- Left: CT. Right: PSMA PET, same axial level, 18F-PSMA tracer
- slice position z = -1003 mm
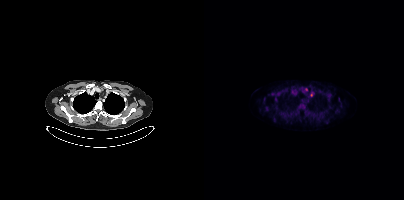
Findings: Coordinates are pixels of the whole 404×200 image, on the PET (right) panel. (showing 2 of 4 foci) Small PSMA-avid foci (2 to 4 PET voxels across) near (center x, center y): (311, 95) (306, 89).